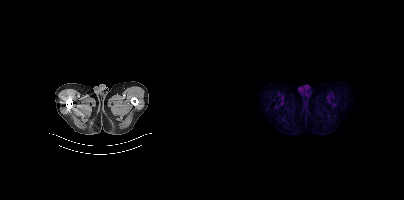
Left: CT. Right: PSMA PET, same axial level, 18F tracer. Acquired on Siemens Biograph mCT Flow 20. Slice position z = -1582 mm. No tumor lesions annotated on this slice.